Two-panel axial: CT | PSMA PET, [18F]PSMA-1007 tracer. Acquired on GE Discovery 690. Slice position z = -539 mm. PET matrix 256×256, 2.7 mm in-plane voxel size.
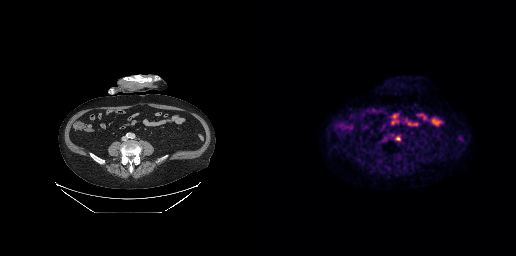
Coordinates are pixels of the whole 516×256 image, on the PET (right) panel. PSMA-avid tumor lesion bounding boxes:
| # | x0 | y0 | x1 | y1 |
|---|---|---|---|---|
| 1 | 395 | 136 | 400 | 140 |